Technique: Two-panel axial: CT | PSMA PET, 18F-PSMA tracer. PET matrix 200×200, 4.1 mm in-plane voxel size.
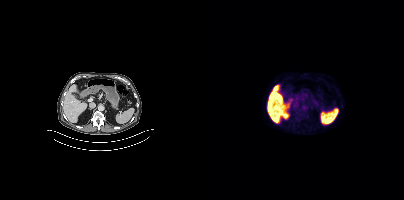
Findings: No PSMA-avid tumor lesions on this slice.